Left: CT. Right: PSMA PET, same axial level, 18F-PSMA tracer. Acquired on Siemens Biograph mCT Flow 20. Slice 16 of 393.
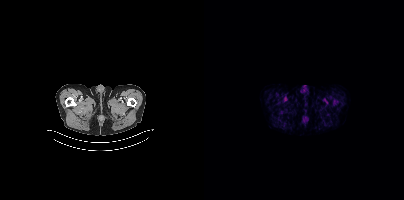
Only PSMA-avid lesion pieces thinner than 2 PET voxels on this slice (not listed).